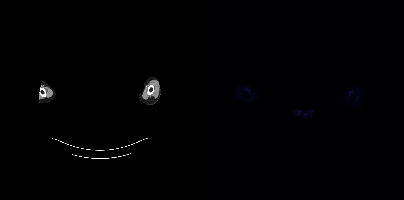
The face region was removed for patient privacy by blanking a rectangle over the head.
No PSMA-avid tumor lesions on this slice.